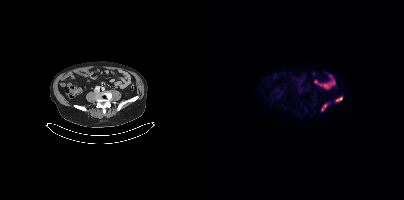
Technique: Paired axial CT (left) and PSMA PET (right), 18F tracer. PET matrix 200×200, 4.1 mm in-plane voxel size.
Findings: Coordinates are pixels of the whole 404×200 image, on the PET (right) panel. PSMA-avid tumor lesion bounding boxes (x0,y0,x1,y1): [321,103,327,111] [335,96,342,101].